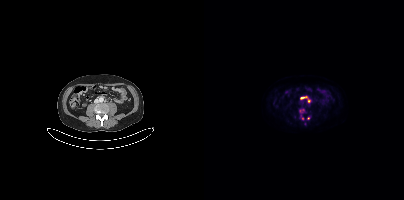
{"modality":"PSMA PET/CT","view":"axial","tracer":"[18F]PSMA-1007","image_size":[404,200],"boxes_on":"pet_panel","coord_format":"x0,y0,x1,y1","lesion_bboxes":[[300,97,310,102]],"small_foci_centers":[[308,118],[302,118]]}